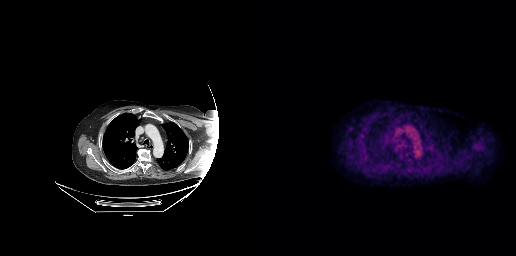
No PSMA-avid tumor lesions on this slice.